Two-panel axial: CT | PSMA PET, [18F]PSMA-1007 tracer. Acquired on Siemens Biograph mCT Flow 20. Slice position z = -1679 mm.
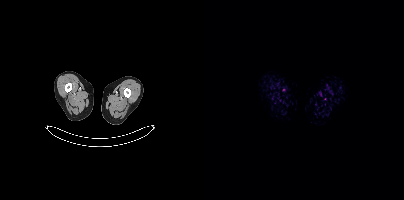
No PSMA-avid tumor lesions on this slice.